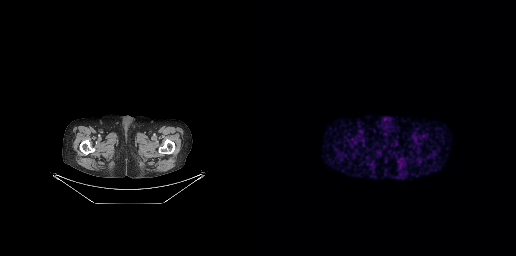
{"modality":"PSMA PET/CT","view":"axial","tracer":"[68Ga]Ga-PSMA-11","image_size":[516,256],"boxes_on":"pet_panel","coord_format":"x0,y0,x1,y1","psma_avid_lesions":false}